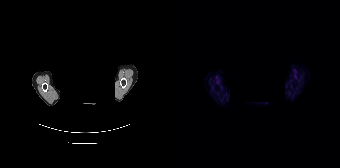
de-identification: head region blanked (face removed) | modality: PSMA PET/CT | tracer: 68Ga | view: axial
No tumor lesions annotated on this slice.